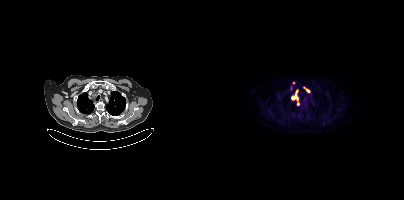
Findings: Coordinates are pixels of the whole 404×200 image, on the PET (right) panel. PSMA-avid tumor lesion bounding boxes (x0, y0)-(x1, y1): (292, 90)-(297, 99); (297, 100)-(298, 105). Small PSMA-avid foci (2 to 4 PET voxels across) near (center x, center y): (307, 90); (291, 87); (293, 83).
- Two-panel axial: CT | PSMA PET, [18F]PSMA-1007 tracer
- acquired on Siemens Biograph mCT Flow 20
- PET matrix 200×200, 4.1 mm in-plane voxel size